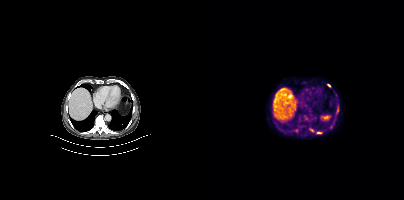
modality: PSMA PET/CT | tracer: 18F | view: axial
Coordinates are pixels of the whole 404×200 image, on the PET (right) panel. PSMA-avid tumor lesion bounding box (x0, y0)-(x1, y1): (316, 131)-(322, 133). Small PSMA-avid foci (2 to 4 PET voxels across) near (center x, center y): (311, 130) | (329, 85).